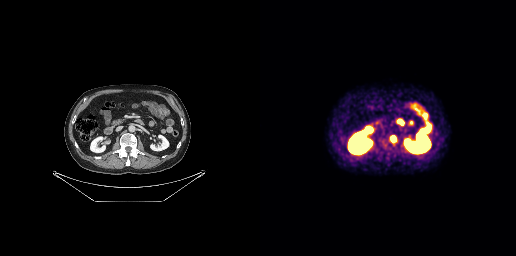
{"modality":"PSMA PET/CT","view":"axial","tracer":"68Ga","image_size":[516,256],"boxes_on":"pet_panel","coord_format":"x0,y0,x1,y1","lesion_bboxes":[[390,136,396,141]]}